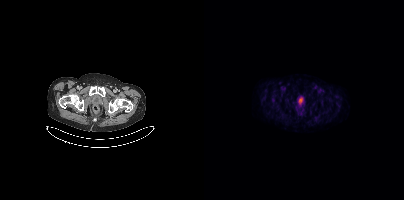
Negative for PSMA-avid disease on this slice.